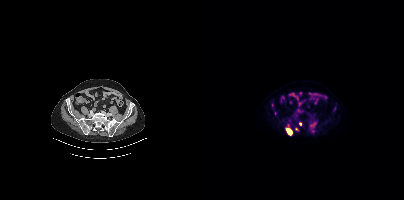
Findings: Coordinates are pixels of the whole 404×200 image, on the PET (right) panel. PSMA-avid tumor lesion bounding box (x0, y0)-(x1, y1): (286, 128)-(292, 135). Small PSMA-avid foci (2 to 4 PET voxels across) near (center x, center y): (313, 124); (300, 123); (296, 128).
- Two-panel axial: CT | PSMA PET, 18F tracer
- slice 123 of 401